Technique: Left: CT. Right: PSMA PET, same axial level, 18F tracer. acquired on Siemens Biograph 64-4R TruePoint. slice 133 of 165.
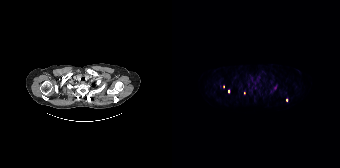
Findings: Coordinates are pixels of the whole 340×168 image, on the PET (right) panel. Small PSMA-avid foci (2 to 4 PET voxels across) near (center x, center y): (228, 91) | (286, 100) | (244, 93) | (223, 86) | (252, 93).